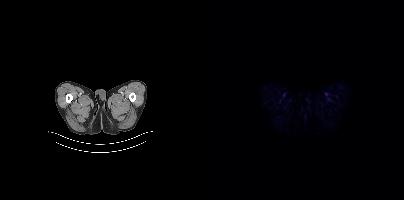
No tumor lesions annotated on this slice.